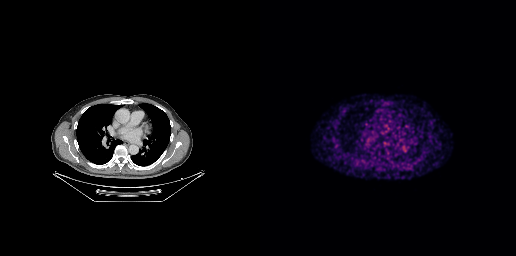
{"image_size":[516,256],"boxes_on":"pet_panel","coord_format":"x0,y0,x1,y1","psma_avid_lesions":false,"modality":"PSMA PET/CT","view":"axial","tracer":"[18F]PSMA-1007"}